Two-panel axial: CT | PSMA PET, [18F]PSMA-1007 tracer. Slice 185 of 263. PET matrix 256×256, 2.7 mm in-plane voxel size.
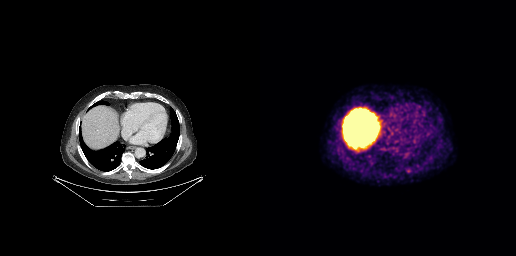
Coordinates are pixels of the whole 516×256 image, on the PET (right) panel. PSMA-avid tumor lesion bounding boxes:
| # | x0 | y0 | x1 | y1 |
|---|---|---|---|---|
| 1 | 406 | 168 | 411 | 172 |